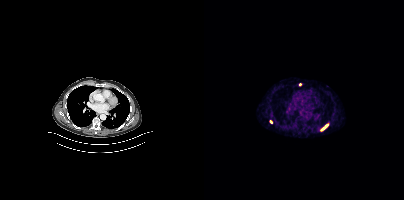
Findings: Coordinates are pixels of the whole 404×200 image, on the PET (right) panel. Small PSMA-avid foci (2 to 4 PET voxels across) near (center x, center y): (326, 125) | (322, 129) | (300, 84) | (270, 121).
Technique: Left: CT. Right: PSMA PET, same axial level, 68Ga-PSMA tracer. slice position z = -1052 mm. PET matrix 200×200, 4.1 mm in-plane voxel size.